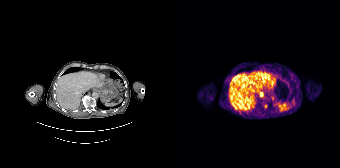
Technique: Paired axial CT (left) and PSMA PET (right), [68Ga]Ga-PSMA-11 tracer. PET matrix 168×168, 4.1 mm in-plane voxel size.
Findings: Coordinates are pixels of the whole 340×168 image, on the PET (right) panel. (showing 1 of 2 foci) Small PSMA-avid focus (2 to 4 PET voxels across) near (center x, center y): (261, 94).